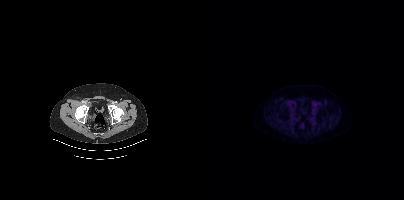
No PSMA-avid tumor lesions on this slice.